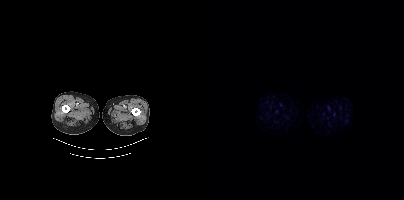
- Paired axial CT (left) and PSMA PET (right), 18F tracer
- slice 10 of 450
Findings: No tumor lesions annotated on this slice.